- Left: CT. Right: PSMA PET, same axial level, [18F]PSMA-1007 tracer
- slice position z = -1512 mm
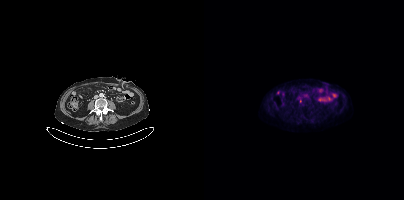
Findings: Only PSMA-avid lesion pieces thinner than 2 PET voxels on this slice (not listed).